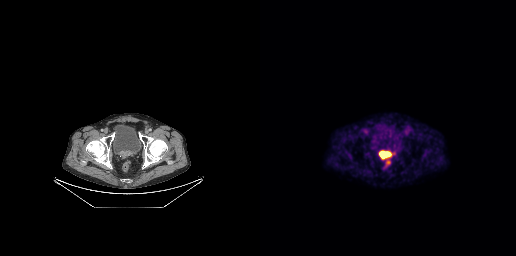
{"image_size":[516,256],"boxes_on":"pet_panel","coord_format":"x0,y0,x1,y1","lesion_bboxes":[[379,151,391,158]],"small_foci_centers":[[388,162]],"modality":"PSMA PET/CT","view":"axial","tracer":"[18F]PSMA-1007"}